Paired axial CT (left) and PSMA PET (right), [18F]PSMA-1007 tracer.
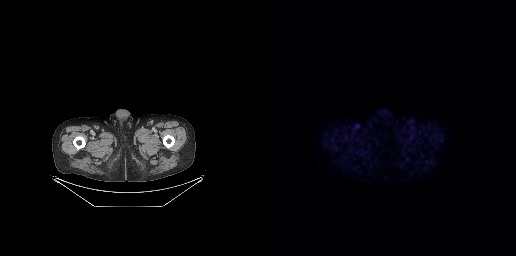
This slice has no annotated PSMA-avid lesion.